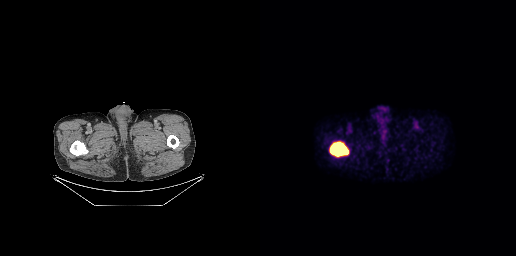
Coordinates are pixels of the whole 516×256 image, on the PET (right) panel. PSMA-avid tumor lesion bounding box (x0, y0)-(x1, y1): (329, 140)-(349, 157). Paired axial CT (left) and PSMA PET (right), [18F]PSMA-1007 tracer. Slice position z = -799 mm.